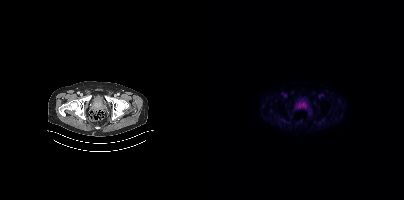
modality: PSMA PET/CT | tracer: 18F-PSMA | view: axial
Coordinates are pixels of the whole 404×200 image, on the PET (right) panel. PSMA-avid tumor lesion bounding box (x0,y0,x1,y1): [300,103,305,108].